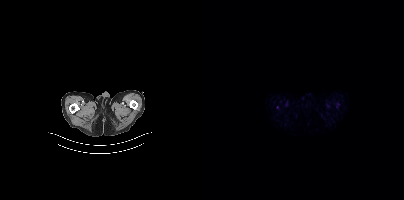
{"modality":"PSMA PET/CT","view":"axial","tracer":"[18F]PSMA-1007","image_size":[404,200],"boxes_on":"pet_panel","coord_format":"x0,y0,x1,y1","psma_avid_lesions":false}